Technique: Left: CT. Right: PSMA PET, same axial level, 18F tracer.
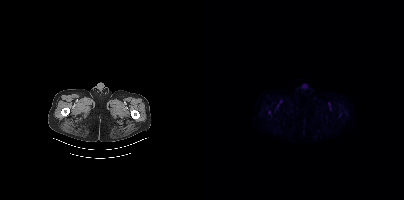
Findings: Coordinates are pixels of the whole 404×200 image, on the PET (right) panel. Small PSMA-avid focus (2 to 4 PET voxels across) near (center x, center y): (268, 112).